Face de-identified by blanking a block of the head. Left: CT. Right: PSMA PET, same axial level, 18F tracer. Slice position z = -168 mm. PET matrix 200×200, 4.1 mm in-plane voxel size.
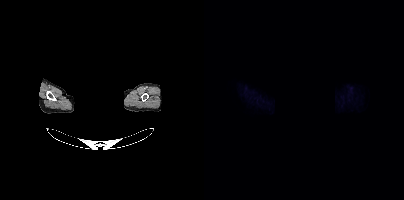
This slice has no annotated PSMA-avid lesion.